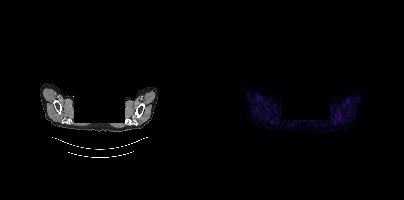
No tumor lesions annotated on this slice.
deidentification: head region blacked out before release | modality: PSMA PET/CT | tracer: [18F]PSMA-1007 | view: axial